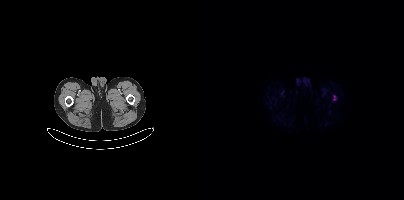
modality: PSMA PET/CT | tracer: [18F]PSMA-1007 | view: axial
Only PSMA-avid lesion pieces thinner than 2 PET voxels on this slice (not listed).